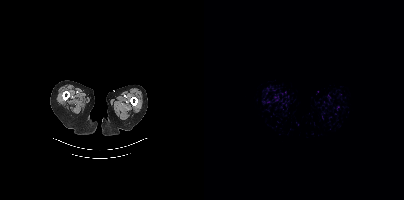
No PSMA-avid tumor lesions on this slice.